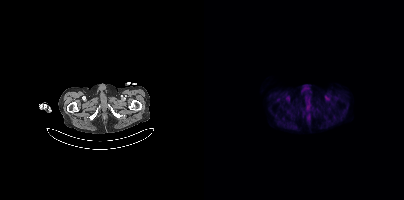
- Paired axial CT (left) and PSMA PET (right), 18F-PSMA tracer
- acquired on Siemens Biograph mCT Flow 20
Findings: This slice has no annotated PSMA-avid lesion.